modality: PSMA PET/CT | tracer: 18F | view: axial | PET matrix: 200×200
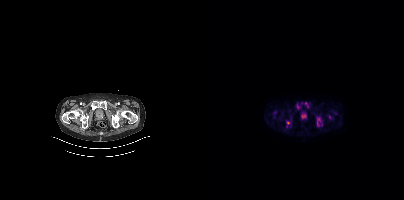
Coordinates are pixels of the whole 404×200 image, on the PET (right) panel. PSMA-avid tumor lesion bounding boxes (x1, y1, x2, y2): x1=316 y1=118 x2=322 y2=126 / x1=301 y1=113 x2=306 y2=119 / x1=296 y1=103 x2=300 y2=109 / x1=304 y1=102 x2=308 y2=107 / x1=286 y1=121 x2=290 y2=124 / x1=328 y1=115 x2=331 y2=119. Small PSMA-avid foci (2 to 4 PET voxels across) near (center x, center y): (301, 102) / (335, 113) / (286, 126).